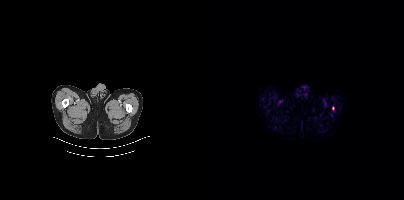
Findings: No PSMA-avid tumor lesions on this slice.
Technique: Paired axial CT (left) and PSMA PET (right), 18F-PSMA tracer.